- Left: CT. Right: PSMA PET, same axial level, 68Ga tracer
- slice position z = -878 mm
- PET matrix 256×256, 2.7 mm in-plane voxel size
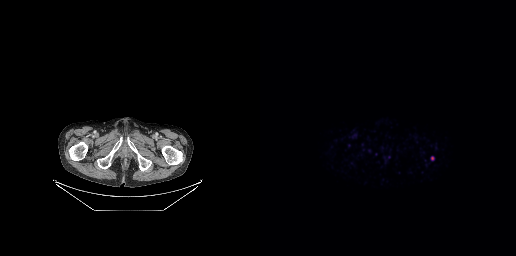
Findings: Coordinates are pixels of the whole 516×256 image, on the PET (right) panel. PSMA-avid tumor lesion bounding box (x1, y1, x2, y2): x1=431 y1=156 x2=434 y2=160.